Technique: Paired axial CT (left) and PSMA PET (right), 68Ga tracer. acquired on GE Discovery 690. slice position z = -563 mm.
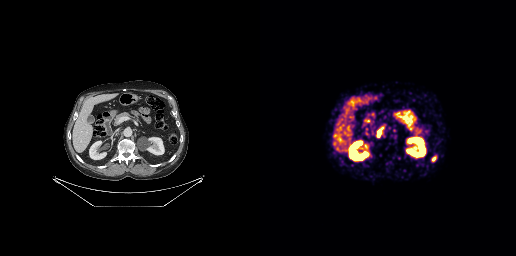
Findings: Coordinates are pixels of the whole 516×256 image, on the PET (right) panel. PSMA-avid tumor lesion bounding boxes (x0, y0)-(x1, y1): (377, 128)-(382, 137) / (432, 156)-(436, 160).